Left: CT. Right: PSMA PET, same axial level, 18F-PSMA tracer. PET matrix 256×256, 2.7 mm in-plane voxel size.
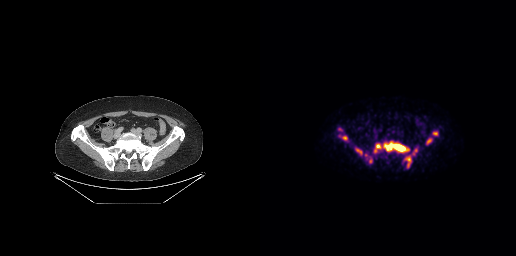
Coordinates are pixels of the whole 516×256 image, on the PET (right) panel. PSMA-avid tumor lesion bounding boxes:
| # | x0 | y0 | x1 | y1 |
|---|---|---|---|---|
| 1 | 374 | 141 | 409 | 153 |
| 2 | 404 | 155 | 411 | 167 |
| 3 | 355 | 148 | 362 | 156 |
| 4 | 364 | 153 | 371 | 162 |
| 5 | 425 | 138 | 432 | 145 |
| 6 | 342 | 136 | 347 | 140 |
| 7 | 412 | 148 | 417 | 155 |
| 8 | 433 | 131 | 437 | 135 |
Small PSMA-avid focus (2 to 4 PET voxels across) near (center x, center y): (340, 129).